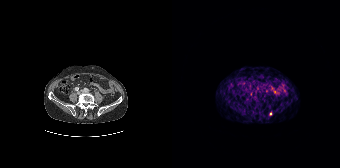
{"image_size":[340,168],"boxes_on":"pet_panel","coord_format":"x0,y0,x1,y1","lesion_bboxes":[],"small_foci_centers":[[270,113]],"modality":"PSMA PET/CT","view":"axial","tracer":"68Ga-PSMA"}